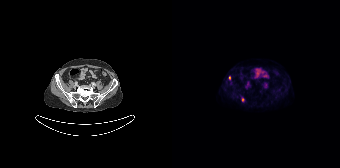
Findings: Coordinates are pixels of the whole 340×168 image, on the PET (right) panel. Small PSMA-avid foci (2 to 4 PET voxels across) near (center x, center y): (242, 99), (229, 78).
Technique: Two-panel axial: CT | PSMA PET, 18F tracer. slice position z = -1285 mm.